modality: PSMA PET/CT | tracer: 68Ga-PSMA | view: axial | redaction: facial region redacted
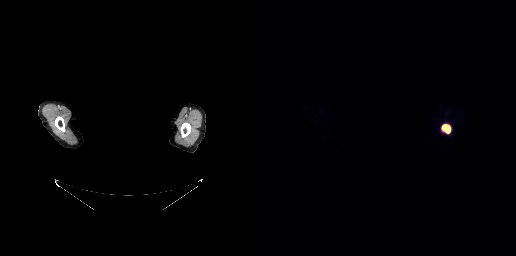
Coordinates are pixels of the whole 516×256 image, on the PET (right) panel. PSMA-avid tumor lesion bounding box (x0,y0,x1,y1): [442,125,450,132].